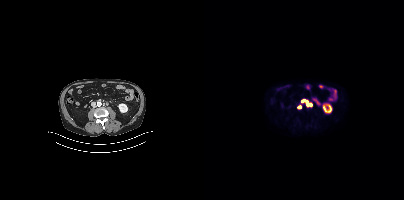
{"image_size":[404,200],"boxes_on":"pet_panel","coord_format":"x0,y0,x1,y1","lesion_bboxes":[[302,100,308,106]],"small_foci_centers":[[299,106],[310,104]],"modality":"PSMA PET/CT","view":"axial","tracer":"18F"}